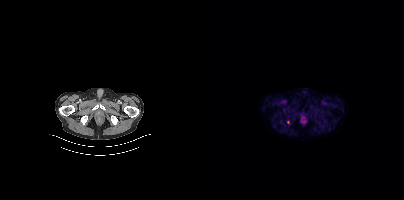
Findings: Only PSMA-avid lesion pieces thinner than 2 PET voxels on this slice (not listed).
Technique: Two-panel axial: CT | PSMA PET, [18F]PSMA-1007 tracer. PET matrix 200×200, 4.1 mm in-plane voxel size.